Paired axial CT (left) and PSMA PET (right), [18F]PSMA-1007 tracer. Slice 112 of 427.
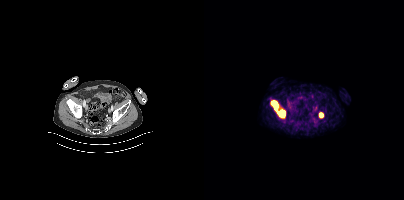
Coordinates are pixels of the whole 404×200 image, on the PET (right) panel. PSMA-avid tumor lesion bounding boxes (x0, y0)-(x1, y1): (270, 100)-(285, 118); (319, 113)-(323, 117).